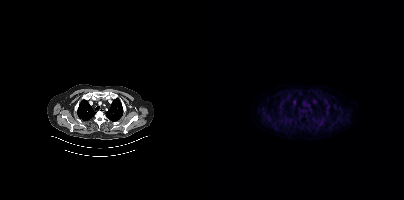
Two-panel axial: CT | PSMA PET, [18F]PSMA-1007 tracer. Acquired on Siemens Biograph mCT Flow 20. Slice position z = -363 mm. No PSMA-avid tumor lesions on this slice.